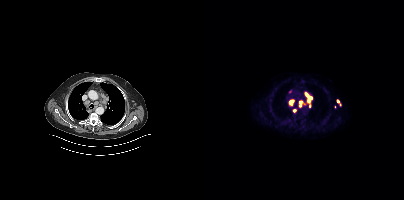
Coordinates are pixels of the whole 404×200 image, on the PET (right) panel. (showing 5 of 7 foci) PSMA-avid tumor lesion bounding boxes (x0, y0)-(x1, y1): (304, 92)-(312, 107) | (299, 100)-(305, 107) | (289, 99)-(294, 105). Small PSMA-avid foci (2 to 4 PET voxels across) near (center x, center y): (294, 110) | (338, 101).